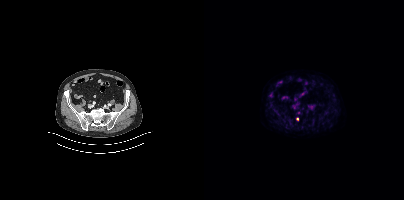
Coordinates are pixels of the whole 404×200 image, on the PET (right) panel. Small PSMA-avid foci (2 to 4 PET voxels across) near (center x, center y): (297, 119); (270, 94). Left: CT. Right: PSMA PET, same axial level, 18F-PSMA tracer. Slice position z = -922 mm. PET matrix 200×200, 4.1 mm in-plane voxel size.